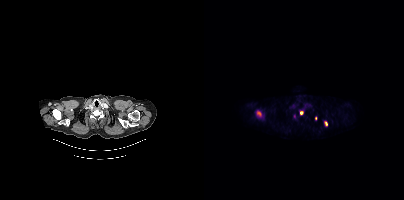
Coordinates are pixels of the whole 404×200 image, on the PET (right) panel. (showing 4 of 5 foci) PSMA-avid tumor lesion bounding boxes (x1, y1, x2, y2): x1=256 y1=110 x2=261 y2=117 | x1=324 y1=121 x2=327 y2=125. Small PSMA-avid foci (2 to 4 PET voxels across) near (center x, center y): (301, 112) | (315, 118).